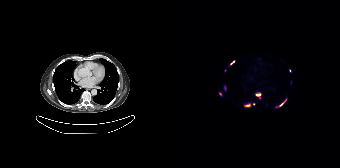
Two-panel axial: CT | PSMA PET, 18F tracer. Acquired on Siemens Biograph 64-4R TruePoint. Slice position z = -820 mm. PET matrix 168×168, 4.1 mm in-plane voxel size.
Coordinates are pixels of the whole 340×168 image, on the PET (right) panel. PSMA-avid tumor lesion bounding boxes (partial; 2 more foci not listed):
| # | x0 | y0 | x1 | y1 |
|---|---|---|---|---|
| 1 | 275 | 98 | 287 | 107 |
| 2 | 255 | 92 | 261 | 98 |
| 3 | 246 | 103 | 250 | 107 |
| 4 | 229 | 60 | 235 | 65 |
Small PSMA-avid foci (2 to 4 PET voxels across) near (center x, center y): (220, 93); (225, 87); (254, 104); (289, 70).